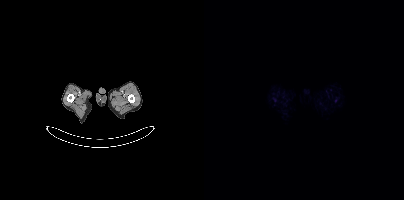
Negative for PSMA-avid disease on this slice.